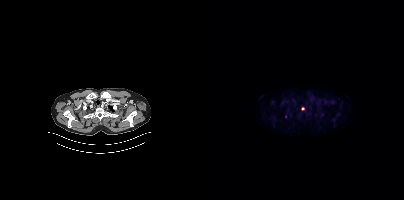
Only PSMA-avid lesion pieces thinner than 2 PET voxels on this slice (not listed).
modality: PSMA PET/CT | tracer: [18F]PSMA-1007 | view: axial